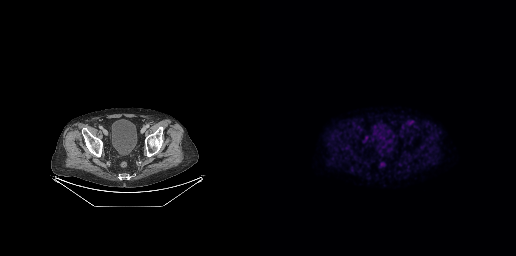
Negative for PSMA-avid disease on this slice.